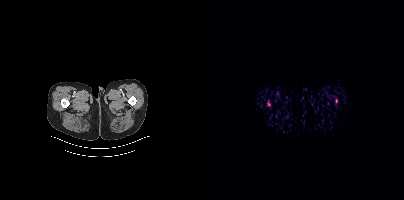
Coordinates are pixels of the whole 404×200 image, on the PET (right) panel. PSMA-avid tumor lesion bounding box (x0, y0)-(x1, y1): (267, 102)-(270, 106). Small PSMA-avid focus (2 to 4 PET voxels across) near (center x, center y): (336, 100).